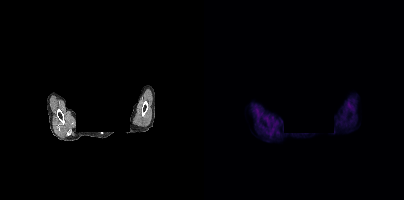
This slice has no annotated PSMA-avid lesion.
deidentification: privacy mask over head | modality: PSMA PET/CT | tracer: [18F]PSMA-1007 | view: axial | PET matrix: 200×200